modality: PSMA PET/CT | tracer: 18F-PSMA | view: axial | PET matrix: 200×200
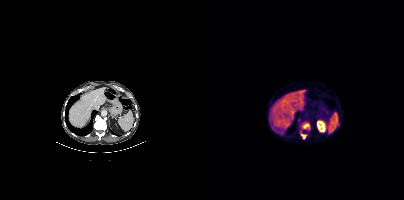
Coordinates are pixels of the whole 404×200 image, on the PET (right) panel. (showing 2 of 4 foci) PSMA-avid tumor lesion bounding box (x0,y0,x1,y1): [302,124,310,130]. Small PSMA-avid focus (2 to 4 PET voxels across) near (center x, center y): (302, 135).